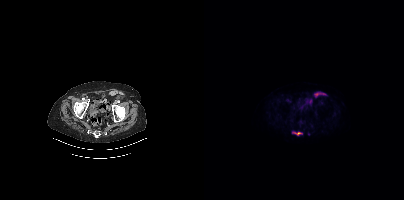
- Paired axial CT (left) and PSMA PET (right), 18F tracer
- acquired on Siemens Biograph mCT Flow 20
Findings: Coordinates are pixels of the whole 404×200 image, on the PET (right) panel. PSMA-avid tumor lesion bounding box (x0, y0)-(x1, y1): (292, 131)-(302, 135). Small PSMA-avid focus (2 to 4 PET voxels across) near (center x, center y): (308, 133).